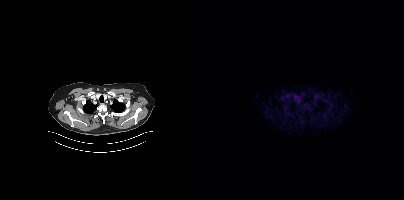
No PSMA-avid tumor lesions on this slice.